Left: CT. Right: PSMA PET, same axial level, 68Ga tracer. Acquired on Siemens Biograph 64-4R TruePoint. Slice 52 of 195. PET matrix 168×168, 4.1 mm in-plane voxel size.
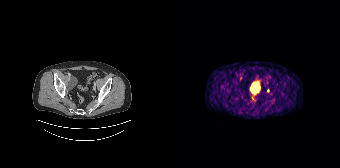
Only PSMA-avid lesion pieces thinner than 2 PET voxels on this slice (not listed).